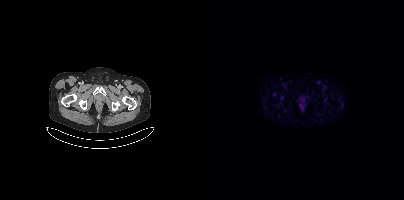
Negative for PSMA-avid disease on this slice. Left: CT. Right: PSMA PET, same axial level, 18F-PSMA tracer.